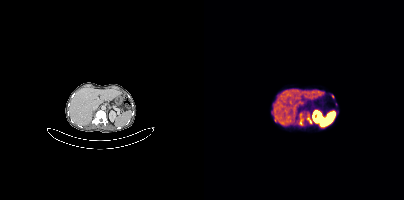
Coordinates are pixels of the whole 404×200 image, on the PET (right) panel. PSMA-avid tumor lesion bounding boxes (x0, y0)-(x1, y1): (299, 113)-(303, 125) | (307, 114)-(311, 123). Small PSMA-avid focus (2 to 4 PET voxels across) near (center x, center y): (332, 96).